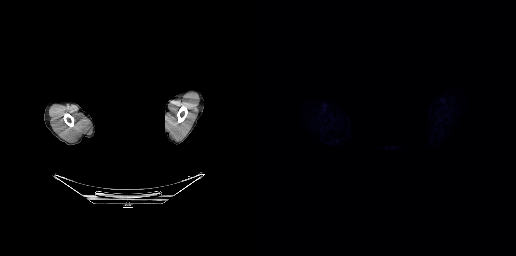
This slice has no annotated PSMA-avid lesion. An anonymization step blacked out a rectangle over the head in this scan. Two-panel axial: CT | PSMA PET, [18F]PSMA-1007 tracer. Slice 250 of 263. PET matrix 256×256, 2.7 mm in-plane voxel size.